Left: CT. Right: PSMA PET, same axial level, 18F tracer. Acquired on Siemens Biograph mCT Flow 20. Slice 126 of 367.
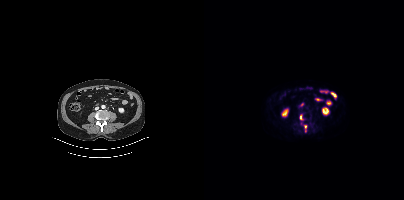
Coordinates are pixels of the whole 404×200 image, on the PET (right) panel. PSMA-avid tumor lesion bounding box (x0,y0,x1,y1): [300,115,301,119]. Small PSMA-avid focus (2 to 4 PET voxels across) near (center x, center y): (305, 126).